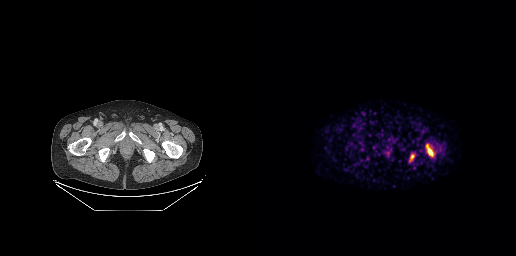
Technique: Two-panel axial: CT | PSMA PET, 68Ga-PSMA tracer. slice 44 of 263. PET matrix 256×256, 2.7 mm in-plane voxel size.
Findings: Coordinates are pixels of the whole 516×256 image, on the PET (right) panel. PSMA-avid tumor lesion bounding box (x0,y0,x1,y1): [426,145,433,155].